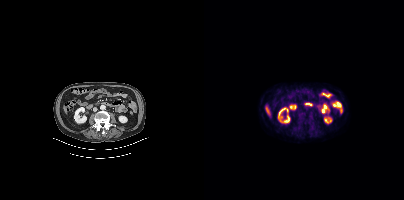
modality: PSMA PET/CT | tracer: [18F]PSMA-1007 | view: axial
No PSMA-avid tumor lesions on this slice.